Left: CT. Right: PSMA PET, same axial level, 18F tracer. Slice position z = -1344 mm. PET matrix 200×200, 4.1 mm in-plane voxel size.
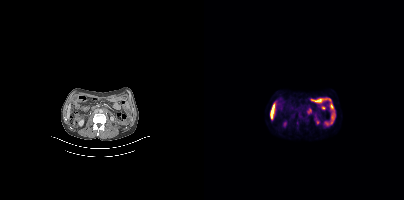
Coordinates are pixels of the whole 404×200 image, on the PET (right) panel. PSMA-avid tumor lesion bounding boxes:
| # | x0 | y0 | x1 | y1 |
|---|---|---|---|---|
| 1 | 307 | 108 | 311 | 114 |
| 2 | 316 | 120 | 318 | 124 |
| 3 | 297 | 121 | 298 | 125 |